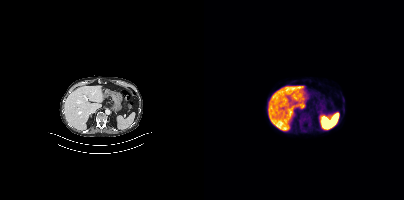
Left: CT. Right: PSMA PET, same axial level, 18F-PSMA tracer. Acquired on Siemens Biograph mCT Flow 20. Coordinates are pixels of the whole 404×200 image, on the PET (right) panel. Small PSMA-avid focus (2 to 4 PET voxels across) near (center x, center y): (308, 119).